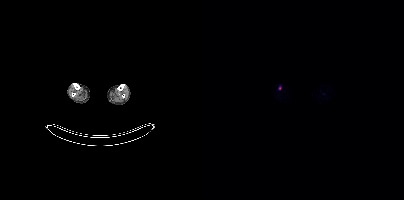
Coordinates are pixels of the whole 404×200 image, on the PET (right) panel. Small PSMA-avid focus (2 to 4 PET voxels across) near (center x, center y): (279, 88).